Technique: Two-panel axial: CT | PSMA PET, 18F tracer. slice position z = 320 mm. PET matrix 200×200, 4.1 mm in-plane voxel size.
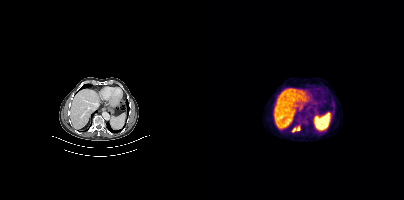
Findings: Coordinates are pixels of the whole 404×200 image, on the PET (right) panel. Small PSMA-avid foci (2 to 4 PET voxels across) near (center x, center y): (298, 128) | (293, 129).